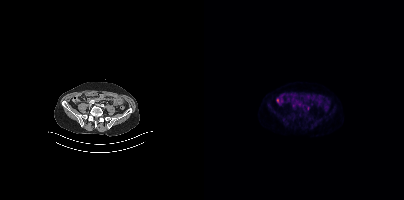
No PSMA-avid tumor lesions on this slice. Paired axial CT (left) and PSMA PET (right), 18F tracer. Slice position z = -839 mm. PET matrix 200×200, 4.1 mm in-plane voxel size.